Left: CT. Right: PSMA PET, same axial level, [18F]PSMA-1007 tracer. Slice position z = -658 mm. PET matrix 200×200, 4.1 mm in-plane voxel size.
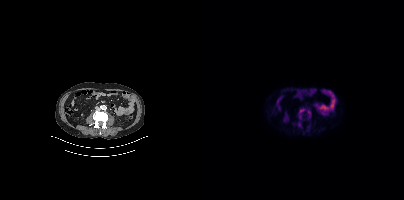
Coordinates are pixels of the whole 404×200 image, on the PET (right) panel. (showing 4 of 5 foci) PSMA-avid tumor lesion bounding boxes (x0, y0)-(x1, y1): (299, 108)-(304, 118) | (307, 110)-(310, 117) | (307, 127)-(309, 131). Small PSMA-avid focus (2 to 4 PET voxels across) near (center x, center y): (299, 124).